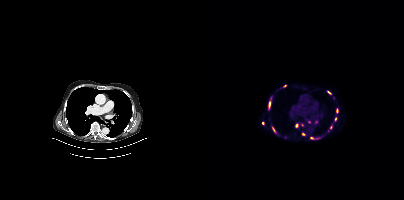
Coordinates are pixels of the whole 404×200 image, on the PET (right) panel. (showing 11 of 13 foci) PSMA-avid tumor lesion bounding box (x0,y0,x1,y1): [269,102,270,107]. Small PSMA-avid foci (2 to 4 PET voxels across) near (center x, center y): (296, 125); (311, 138); (331, 127); (303, 134); (285, 85); (329, 92); (262, 123); (302, 124); (335, 118); (273, 129).